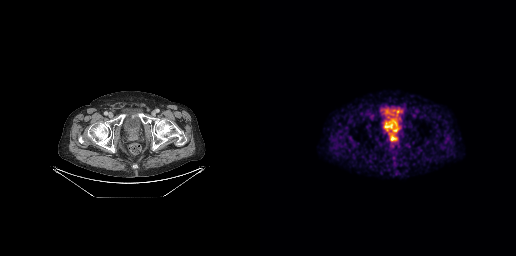
Coordinates are pixels of the whole 516×256 image, on the PET (right) panel. PSMA-avid tumor lesion bounding box (x0,y0,x1,y1): [391,136,395,140].